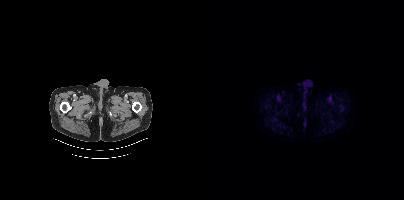
No tumor lesions annotated on this slice. Two-panel axial: CT | PSMA PET, [18F]PSMA-1007 tracer. Acquired on Siemens Biograph mCT Flow 20.